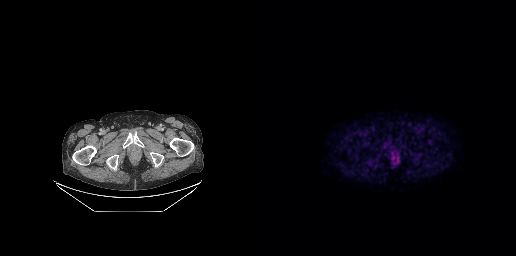
No tumor lesions annotated on this slice.